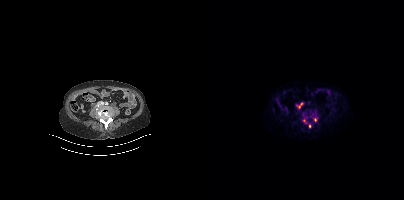
Coordinates are pixels of the whole 404×200 image, on the PET (right) panel. PSMA-avid tumor lesion bounding boxes (partial; 1 more focus not listed):
| # | x0 | y0 | x1 | y1 |
|---|---|---|---|---|
| 1 | 296 | 104 | 300 | 108 |
| 2 | 313 | 117 | 316 | 121 |
Small PSMA-avid foci (2 to 4 PET voxels across) near (center x, center y): (310, 125); (304, 120).
Left: CT. Right: PSMA PET, same axial level, 68Ga-PSMA tracer.